Technique: Two-panel axial: CT | PSMA PET, 18F-PSMA tracer. acquired on Siemens Biograph mCT Flow 20. slice 195 of 411. PET matrix 200×200, 4.1 mm in-plane voxel size.
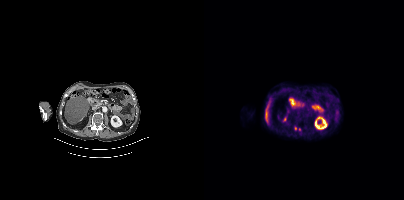
Findings: Coordinates are pixels of the whole 404×200 image, on the PET (right) panel. Small PSMA-avid foci (2 to 4 PET voxels across) near (center x, center y): (295, 128) / (299, 129).